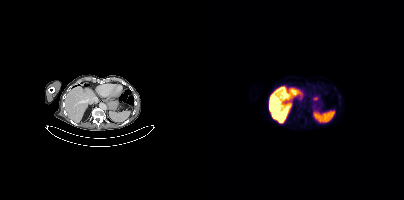
Findings: No tumor lesions annotated on this slice.
Technique: Two-panel axial: CT | PSMA PET, 18F tracer. slice 241 of 409. PET matrix 200×200, 4.1 mm in-plane voxel size.